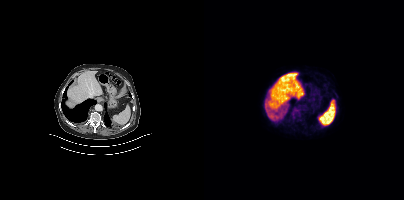
Negative for PSMA-avid disease on this slice. Paired axial CT (left) and PSMA PET (right), 18F tracer. Slice position z = -508 mm. PET matrix 200×200, 4.1 mm in-plane voxel size.